A rectangle over the head was blacked out to remove identifiable facial features. Paired axial CT (left) and PSMA PET (right), 18F-PSMA tracer. Slice position z = -382 mm. PET matrix 200×200, 4.1 mm in-plane voxel size.
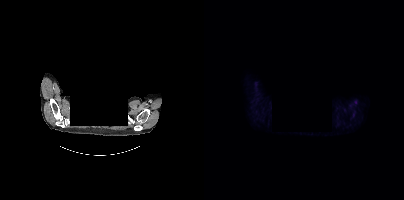
No PSMA-avid tumor lesions on this slice.